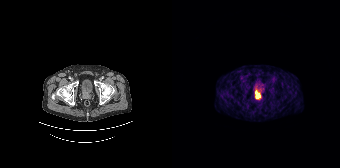
Paired axial CT (left) and PSMA PET (right), 68Ga tracer. Slice 53 of 195. PET matrix 168×168, 4.1 mm in-plane voxel size. Coordinates are pixels of the whole 340×168 image, on the PET (right) panel. PSMA-avid tumor lesion bounding box (x1, y1, x2, y2): x1=255 y1=90 x2=260 y2=98.